- Two-panel axial: CT | PSMA PET, 68Ga tracer
- acquired on Siemens Biograph 64-4R TruePoint
- slice position z = -945 mm
- PET matrix 168×168, 4.1 mm in-plane voxel size
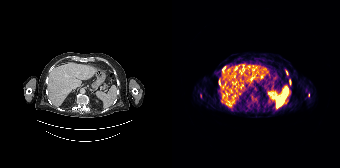
Findings: Coordinates are pixels of the whole 340×168 image, on the PET (right) panel. (showing 4 of 5 foci) PSMA-avid tumor lesion bounding boxes (x1, y1, x2, y2): x1=219 y1=80 x2=220 y2=84 / x1=289 y1=80 x2=290 y2=84. Small PSMA-avid foci (2 to 4 PET voxels across) near (center x, center y): (224, 68) / (286, 72).